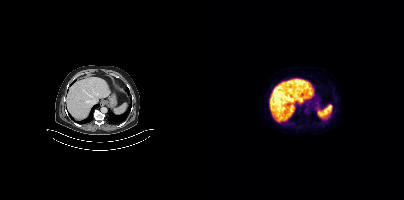
No tumor lesions annotated on this slice.